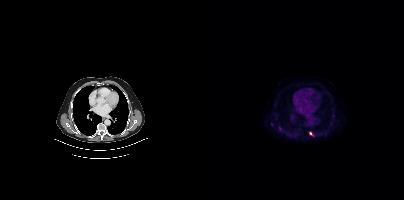
modality: PSMA PET/CT | tracer: 18F | view: axial | PET matrix: 200×200
Coordinates are pixels of the whole 404×200 image, on the PET (right) panel. Small PSMA-avid focus (2 to 4 PET voxels across) near (center x, center y): (310, 133).